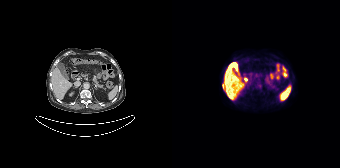
- Left: CT. Right: PSMA PET, same axial level, [18F]PSMA-1007 tracer
- acquired on Siemens Biograph 64-4R TruePoint
- PET matrix 168×168, 4.1 mm in-plane voxel size
Findings: Coordinates are pixels of the whole 340×168 image, on the PET (right) panel. PSMA-avid tumor lesion bounding box (x0, y0)-(x1, y1): (222, 84)-(223, 88).